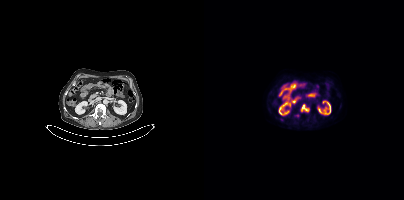
- Paired axial CT (left) and PSMA PET (right), 18F tracer
- acquired on Siemens Biograph mCT Flow 20
Findings: Coordinates are pixels of the whole 404×200 image, on the PET (right) panel. PSMA-avid tumor lesion bounding box (x0,y0,x1,y1): [301,104,308,111].